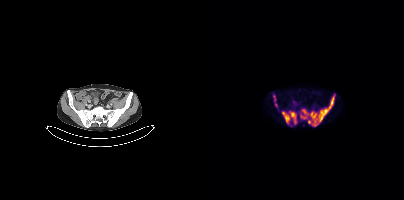
Findings: Coordinates are pixels of the whole 404×200 image, on the PET (right) panel. PSMA-avid tumor lesion bounding boxes (x1, y1, x2, y2): x1=300 y1=94 x2=335 y2=126; x1=282 y1=111 x2=296 y2=124; x1=273 y1=95 x2=275 y2=101. Small PSMA-avid focus (2 to 4 PET voxels across) near (center x, center y): (276, 105).
Technique: Paired axial CT (left) and PSMA PET (right), [18F]PSMA-1007 tracer. slice position z = -1408 mm. PET matrix 200×200, 4.1 mm in-plane voxel size.